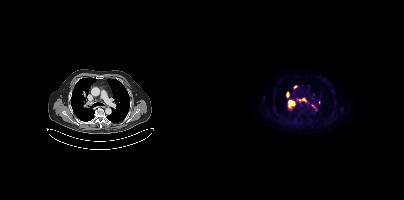
Coordinates are pixels of the whole 404×200 image, on the PET (right) panel. (showing 1 of 2 foci) Small PSMA-avid focus (2 to 4 PET voxels across) near (center x, center y): (303, 99).